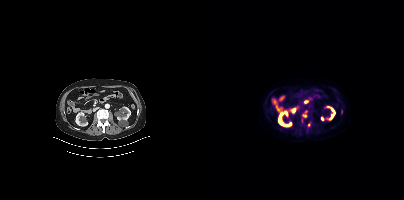
Coordinates are pixels of the whole 404×200 image, on the PET (right) panel. PSMA-avid tumor lesion bounding box (x0, y0)-(x1, y1): (301, 110)-(307, 122). Small PSMA-avid foci (2 to 4 PET voxels across) near (center x, center y): (308, 125) | (341, 111).